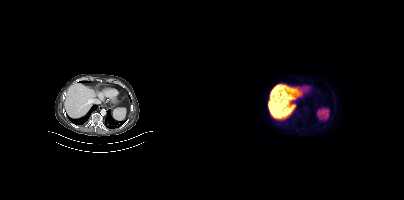
No tumor lesions annotated on this slice.